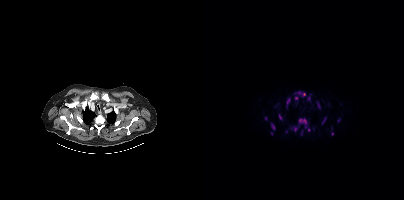
{"modality":"PSMA PET/CT","view":"axial","tracer":"18F-PSMA","image_size":[404,200],"boxes_on":"pet_panel","coord_format":"x0,y0,x1,y1","partial":true,"lesion_bboxes":[[291,118,307,131],[298,92,305,96],[271,123,275,129],[286,98,290,105],[322,117,326,124]],"small_foci_centers":[[296,97],[308,98],[309,129],[266,118],[332,133],[318,105],[338,120],[286,131],[271,132]]}